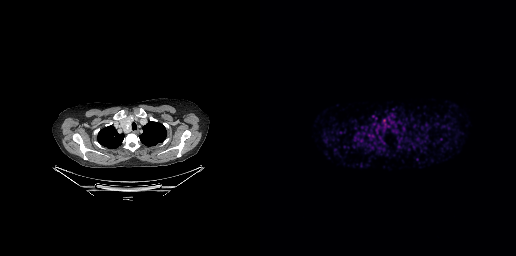
{"modality":"PSMA PET/CT","view":"axial","tracer":"68Ga","image_size":[516,256],"boxes_on":"pet_panel","coord_format":"x0,y0,x1,y1","psma_avid_lesions":false}